A block of pixels was blacked out before release to protect privacy.
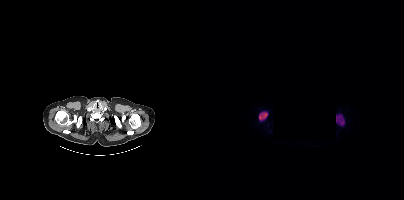
Coordinates are pixels of the whole 404×200 image, on the PET (right) panel. PSMA-avid tumor lesion bounding boxes (x0,y0,x1,y1): [336,114,344,125] [259,111,267,120].